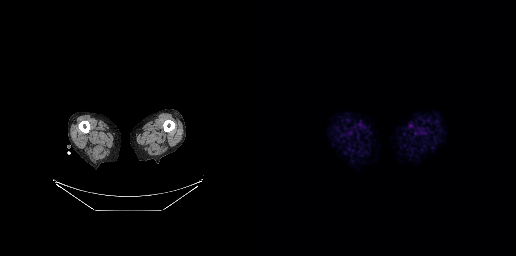
Two-panel axial: CT | PSMA PET, 18F-PSMA tracer. Acquired on GE Discovery 690. PET matrix 256×256, 2.7 mm in-plane voxel size. This slice has no annotated PSMA-avid lesion.